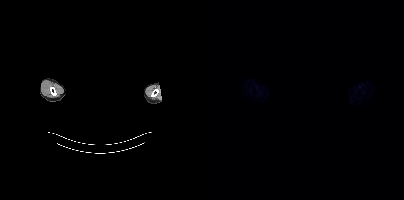
{"image_size":[404,200],"boxes_on":"pet_panel","coord_format":"x0,y0,x1,y1","psma_avid_lesions":false,"modality":"PSMA PET/CT","view":"axial","tracer":"18F-PSMA","deidentification":"head region blanked (face removed)"}